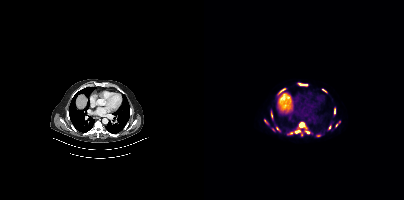
- Left: CT. Right: PSMA PET, same axial level, 18F-PSMA tracer
- acquired on Siemens Biograph mCT Flow 20
- PET matrix 200×200, 4.1 mm in-plane voxel size
Findings: Coordinates are pixels of the whole 404×200 image, on the PET (right) panel. (showing 12 of 14 foci) PSMA-avid tumor lesion bounding boxes (x0,y0,x1,y1): [299,122,306,128] [295,130,300,133] [299,84,307,85] [334,108,335,113] [305,131,309,133] [280,89,284,92] [271,113,272,117]. Small PSMA-avid foci (2 to 4 PET voxels across) near (center x, center y): (329, 127) (336, 125) (277, 128) (291, 132) (318, 135).